Technique: Left: CT. Right: PSMA PET, same axial level, 68Ga-PSMA tracer. acquired on Siemens Biograph mCT Flow 20. slice 261 of 409. PET matrix 200×200, 4.1 mm in-plane voxel size.
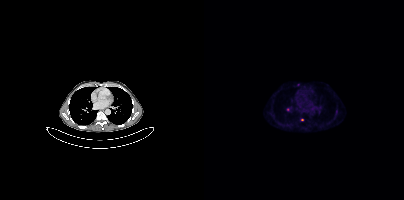
Findings: Coordinates are pixels of the whole 404×200 image, on the PET (right) panel. Small PSMA-avid foci (2 to 4 PET voxels across) near (center x, center y): (288, 109); (298, 84); (301, 120).